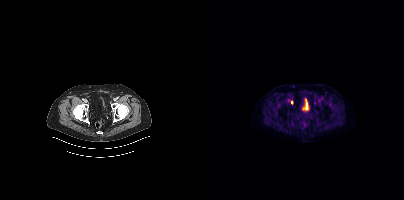
{"modality":"PSMA PET/CT","view":"axial","tracer":"[18F]PSMA-1007","image_size":[404,200],"boxes_on":"pet_panel","coord_format":"x0,y0,x1,y1","partial":true,"lesion_bboxes":[]}